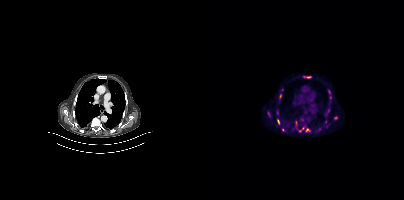
Findings: Coordinates are pixels of the whole 404×200 image, on the PET (right) panel. (showing 8 of 9 foci) PSMA-avid tumor lesion bounding boxes (x0, y0)-(x1, y1): (295, 120)-(309, 132); (277, 119)-(280, 125); (267, 111)-(270, 117); (304, 76)-(311, 78). Small PSMA-avid foci (2 to 4 PET voxels across) near (center x, center y): (335, 118); (302, 119); (280, 96); (328, 110).
- Paired axial CT (left) and PSMA PET (right), 18F tracer
- acquired on Siemens Biograph mCT Flow 20
- PET matrix 200×200, 4.1 mm in-plane voxel size